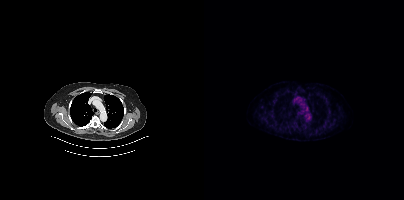
No PSMA-avid tumor lesions on this slice.